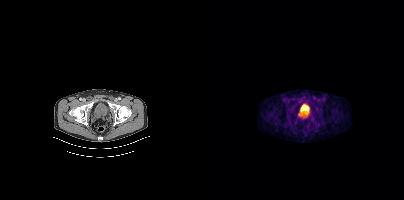
Negative for PSMA-avid disease on this slice.